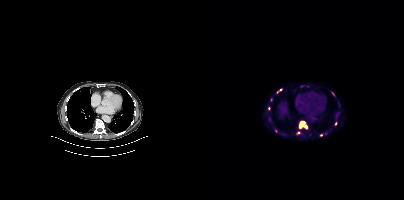
Coordinates are pixels of the whole 404×200 image, on the PET (right) panel. (showing 7 of 9 foci) PSMA-avid tumor lesion bounding box (x1, y1, x2, y2): x1=299 y1=121 x2=307 y2=128. Small PSMA-avid foci (2 to 4 PET voxels across) near (center x, center y): (335, 123); (298, 132); (280, 89); (277, 92); (268, 108); (332, 92).